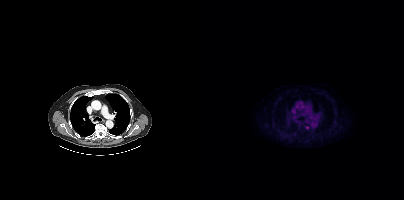
Negative for PSMA-avid disease on this slice.